Left: CT. Right: PSMA PET, same axial level, 18F-PSMA tracer. Acquired on Siemens Biograph mCT Flow 20. PET matrix 200×200, 4.1 mm in-plane voxel size.
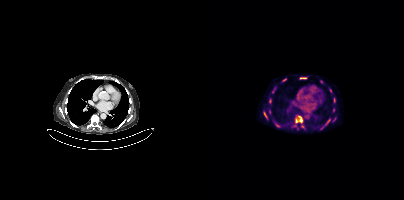
Coordinates are pixels of the whole 404×200 image, on the PET (right) panel. (showing 12 of 14 foci) PSMA-avid tumor lesion bounding boxes (x0, y0)-(x1, y1): (295, 116)-(302, 122) | (300, 77)-(306, 79) | (264, 112)-(266, 117) | (326, 119)-(330, 124) | (282, 79)-(286, 81) | (334, 98)-(335, 102). Small PSMA-avid foci (2 to 4 PET voxels across) near (center x, center y): (330, 90) | (321, 81) | (274, 88) | (333, 109) | (302, 126) | (321, 128).